modality: PSMA PET/CT | tracer: 18F-PSMA | view: axial
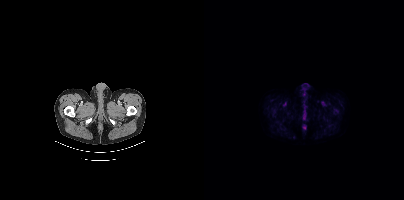
Negative for PSMA-avid disease on this slice.